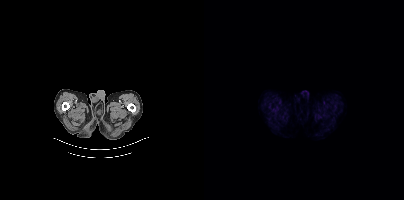
{"modality":"PSMA PET/CT","view":"axial","tracer":"[18F]PSMA-1007","image_size":[404,200],"boxes_on":"pet_panel","coord_format":"x0,y0,x1,y1","psma_avid_lesions":false}